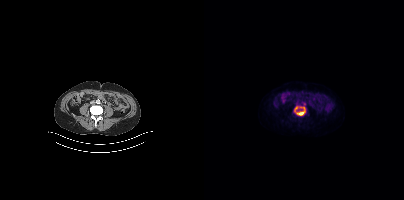
Coordinates are pixels of the whole 404×200 image, on the PET (right) panel. (showing 1 of 2 foci) PSMA-avid tumor lesion bounding box (x1, y1, x2, y2): x1=294 y1=106 x2=305 y2=115.
modality: PSMA PET/CT | tracer: 18F-PSMA | view: axial | PET matrix: 200×200